modality: PSMA PET/CT | tracer: 18F-PSMA | view: axial | PET matrix: 200×200
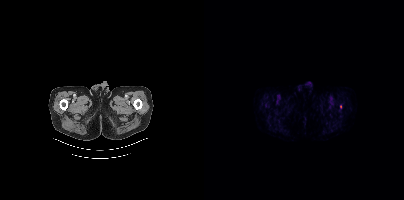
Coordinates are pixels of the whole 404×200 image, on the PET (right) panel. Small PSMA-avid focus (2 to 4 PET voxels across) near (center x, center y): (340, 106).